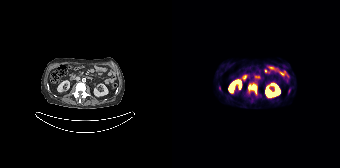
{"image_size":[340,168],"boxes_on":"pet_panel","coord_format":"x0,y0,x1,y1","lesion_bboxes":[[248,83,257,95]],"small_foci_centers":[[219,88]],"modality":"PSMA PET/CT","view":"axial","tracer":"[68Ga]Ga-PSMA-11"}